Technique: Two-panel axial: CT | PSMA PET, 18F-PSMA tracer. slice position z = -108 mm. PET matrix 200×200, 4.1 mm in-plane voxel size.
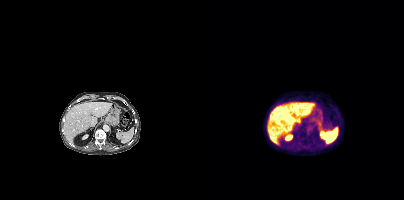
Findings: Only PSMA-avid lesion pieces thinner than 2 PET voxels on this slice (not listed).